modality: PSMA PET/CT | tracer: [18F]PSMA-1007 | view: axial | PET matrix: 200×200
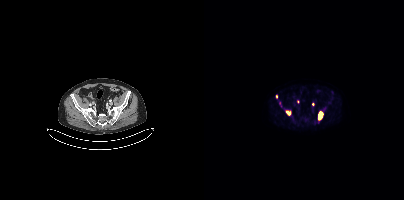
Coordinates are pixels of the whole 404×200 image, on the PET (right) panel. (showing 4 of 5 foci) PSMA-avid tumor lesion bounding boxes (x0, y0)-(x1, y1): (318, 112)-(322, 120) / (279, 101)-(281, 107). Small PSMA-avid foci (2 to 4 PET voxels across) near (center x, center y): (324, 109) / (276, 96).